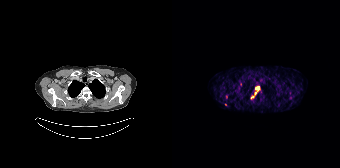
Coordinates are pixels of the whole 340×168 image, on the PET (right) panel. PSMA-avid tumor lesion bounding box (x1, y1, x2, y2): x1=255 y1=86 x2=259 y2=94. Small PSMA-avid foci (2 to 4 PET voxels across) near (center x, center y): (226, 97); (252, 97); (225, 104).